Facial anatomy redacted by setting a rectangular region of the head to black.
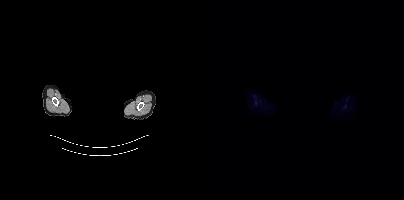
This slice has no annotated PSMA-avid lesion.